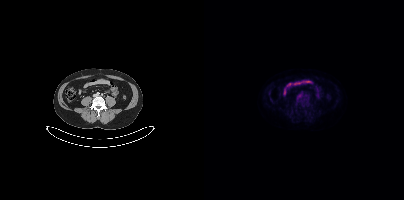
{"modality":"PSMA PET/CT","view":"axial","tracer":"18F-PSMA","image_size":[404,200],"boxes_on":"pet_panel","coord_format":"x0,y0,x1,y1","psma_avid_lesions":false}